- Left: CT. Right: PSMA PET, same axial level, 18F tracer
- acquired on Siemens Biograph mCT Flow 20
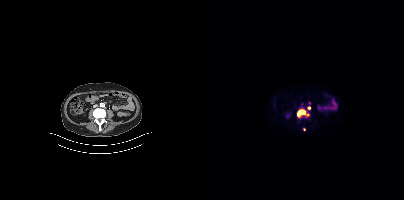
Findings: Coordinates are pixels of the whole 404×200 image, on the PET (right) panel. PSMA-avid tumor lesion bounding box (x0, y0)-(x1, y1): (297, 109)-(305, 116). Small PSMA-avid foci (2 to 4 PET voxels across) near (center x, center y): (309, 108) | (307, 114) | (304, 129).